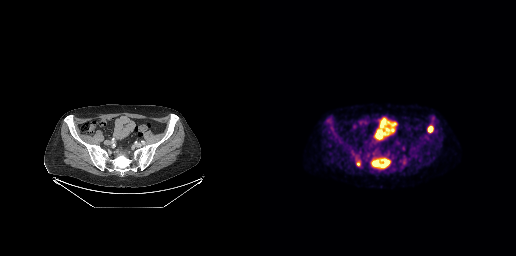
{"image_size":[516,256],"boxes_on":"pet_panel","coord_format":"x0,y0,x1,y1","lesion_bboxes":[[372,158,389,167],[428,126,432,131],[356,161,360,165]],"modality":"PSMA PET/CT","view":"axial","tracer":"[18F]PSMA-1007"}